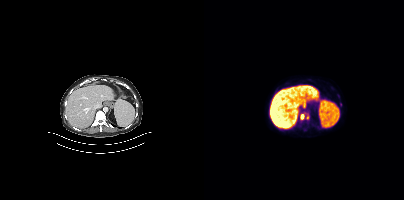
Technique: Left: CT. Right: PSMA PET, same axial level, [18F]PSMA-1007 tracer. slice 230 of 413.
Findings: Coordinates are pixels of the whole 404×200 image, on the PET (right) panel. Small PSMA-avid foci (2 to 4 PET voxels across) near (center x, center y): (302, 116) / (307, 117) / (340, 104).